Technique: Paired axial CT (left) and PSMA PET (right), 18F-PSMA tracer. PET matrix 200×200, 4.1 mm in-plane voxel size.
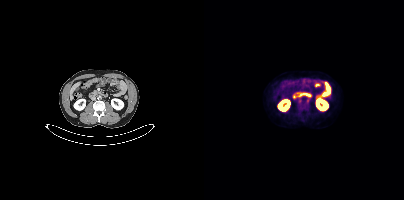
Findings: No PSMA-avid tumor lesions on this slice.